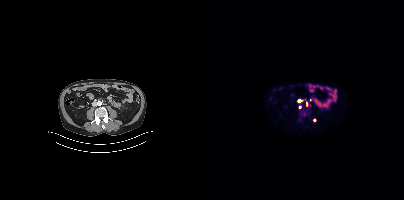
{"modality":"PSMA PET/CT","view":"axial","tracer":"18F","image_size":[404,200],"boxes_on":"pet_panel","coord_format":"x0,y0,x1,y1","lesion_bboxes":[],"small_foci_centers":[[299,100],[310,99],[304,114],[299,106],[314,119]]}